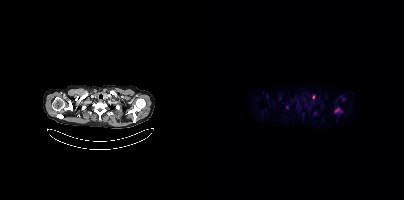
Coordinates are pixels of the whole 404×200 image, on the PET (right) panel. PSMA-avid tumor lesion bounding box (x0,y0,x1,y1): [334,108,342,112]. Small PSMA-avid foci (2 to 4 PET voxels across) near (center x, center y): (313, 96) (286, 107).